- Left: CT. Right: PSMA PET, same axial level, 18F-PSMA tracer
- slice position z = -842 mm
- the head region is masked for de-identification
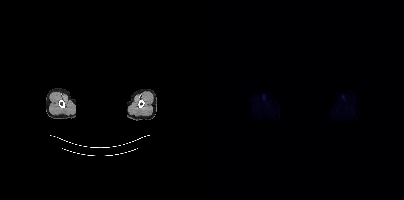
Findings: No tumor lesions annotated on this slice.